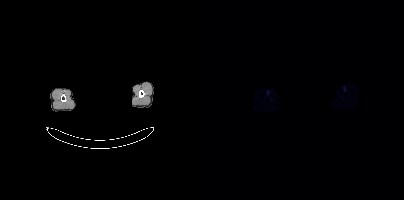
Face de-identified by blanking a block of the head.
This slice has no annotated PSMA-avid lesion.